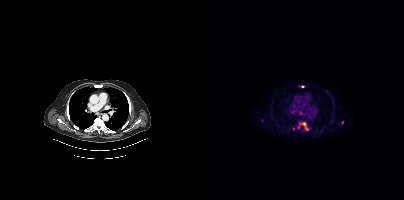
modality: PSMA PET/CT | tracer: [18F]PSMA-1007 | view: axial | PET matrix: 200×200
Coordinates are pixels of the whole 404×200 image, on the PET (right) panel. PSMA-avid tumor lesion bounding box (x0,y0,x1,y1): [297,122,308,130]. Small PSMA-avid foci (2 to 4 PET voxels across) near (center x, center y): (292, 111) (300, 113) (293, 128) (302, 86) (342, 122).